Left: CT. Right: PSMA PET, same axial level, 68Ga-PSMA tracer. PET matrix 168×168, 4.1 mm in-plane voxel size.
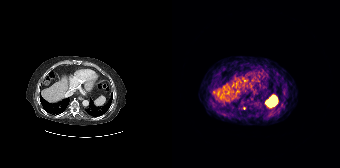
Coordinates are pixels of the whole 340×168 image, on the PET (right) panel. Small PSMA-avid focus (2 to 4 PET voxels across) near (center x, center y): (244, 108).